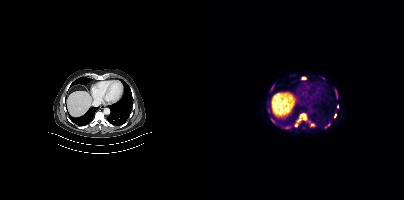
Technique: Left: CT. Right: PSMA PET, same axial level, 18F-PSMA tracer.
Findings: Coordinates are pixels of the whole 404×200 image, on the PET (right) panel. (showing 10 of 13 foci) PSMA-avid tumor lesion bounding boxes (x0,y0,x1,y1): [300,114,305,119]; [294,122,297,127]; [310,123,314,126]; [336,93,337,98]. Small PSMA-avid foci (2 to 4 PET voxels across) near (center x, center y): (303, 78); (286, 127); (335, 115); (337, 106); (272, 120); (328, 124).